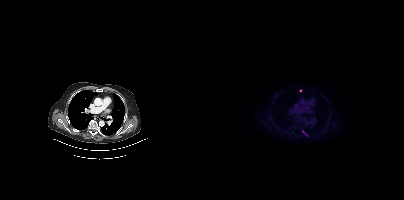
Coordinates are pixels of the whole 404×200 image, on the PET (right) panel. Small PSMA-avid focus (2 to 4 PET voxels across) near (center x, center y): (300, 90).